- Paired axial CT (left) and PSMA PET (right), 18F-PSMA tracer
- acquired on GE Discovery 690
- slice 175 of 299
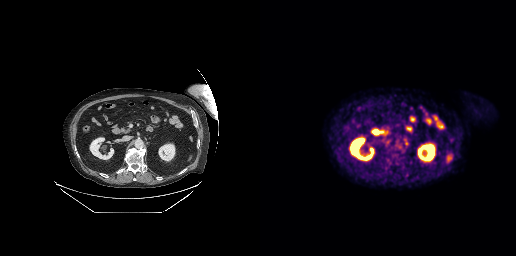
Findings: Coordinates are pixels of the whole 516×256 image, on the PET (right) panel. PSMA-avid tumor lesion bounding box (x0,y0,x1,y1): [405,139,408,144].